Paired axial CT (left) and PSMA PET (right), 68Ga tracer. Slice position z = -986 mm.
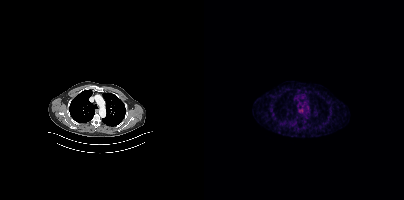
No tumor lesions annotated on this slice.